Two-panel axial: CT | PSMA PET, 18F-PSMA tracer. Acquired on Siemens Biograph mCT Flow 20. Slice 278 of 403. PET matrix 200×200, 4.1 mm in-plane voxel size.
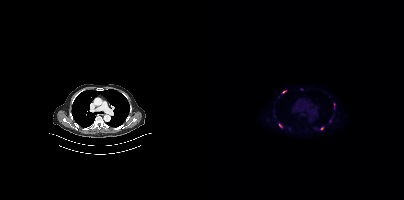
Coordinates are pixels of the whole 404×200 image, on the PET (right) panel. (showing 3 of 5 foci) Small PSMA-avid foci (2 to 4 PET voxels across) near (center x, center y): (280, 125) / (321, 128) / (284, 91).